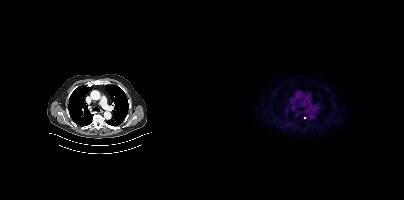
Coordinates are pixels of the whole 404×200 image, on the PET (right) panel. Small PSMA-avid focus (2 to 4 PET voxels across) near (center x, center y): (304, 117).